- Two-panel axial: CT | PSMA PET, [18F]PSMA-1007 tracer
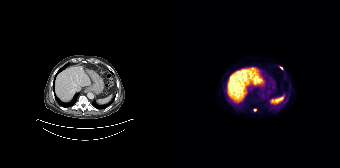
Findings: Coordinates are pixels of the whole 340×168 image, on the PET (right) panel. PSMA-avid tumor lesion bounding box (x1, y1, x2, y2): x1=279 y1=66 x2=283 y2=69. Small PSMA-avid focus (2 to 4 PET voxels across) near (center x, center y): (254, 110).